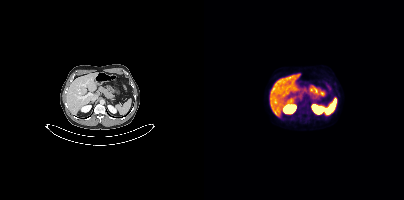
No tumor lesions annotated on this slice.
modality: PSMA PET/CT | tracer: [18F]PSMA-1007 | view: axial